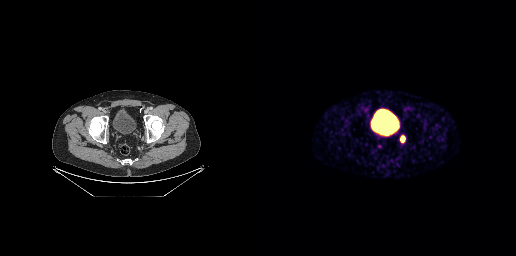
Coordinates are pixels of the whole 516×256 image, on the PET (right) panel. PSMA-avid tumor lesion bounding box (x1, y1, x2, y2): x1=401 y1=136 x2=404 y2=141. Small PSMA-avid focus (2 to 4 PET voxels across) near (center x, center y): (379, 146).